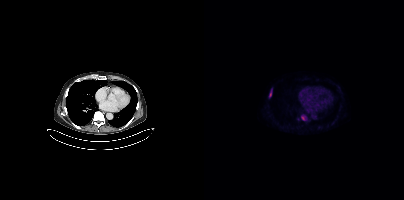
Coordinates are pixels of the whole 404×200 image, on the PET (right) panel. PSMA-avid tumor lesion bounding boxes (x0,y0,x1,y1): [301,116,304,120]; [269,90,271,97].